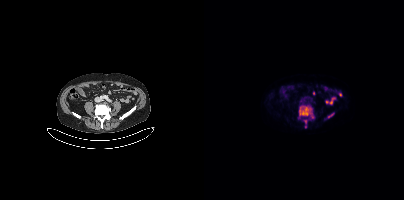
Two-panel axial: CT | PSMA PET, [18F]PSMA-1007 tracer. Slice 140 of 429. PET matrix 200×200, 4.1 mm in-plane voxel size. Coordinates are pixels of the whole 404×200 image, on the PET (right) panel. PSMA-avid tumor lesion bounding boxes (x1, y1, x2, y2): x1=299 y1=106 x2=313 y2=118 | x1=328 y1=113 x2=334 y2=118. Small PSMA-avid foci (2 to 4 PET voxels across) near (center x, center y): (305, 121) | (305, 126).